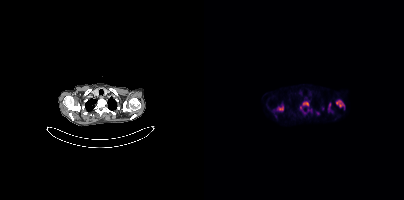
- Left: CT. Right: PSMA PET, same axial level, [18F]PSMA-1007 tracer
- slice 291 of 354
Findings: Coordinates are pixels of the whole 404×200 image, on the PET (right) panel. (showing 8 of 9 foci) PSMA-avid tumor lesion bounding boxes (x0, y0)-(x1, y1): (336, 100)-(344, 107); (277, 106)-(283, 111); (303, 102)-(308, 105); (328, 103)-(330, 110). Small PSMA-avid foci (2 to 4 PET voxels across) near (center x, center y): (301, 108); (317, 113); (308, 109); (304, 112).